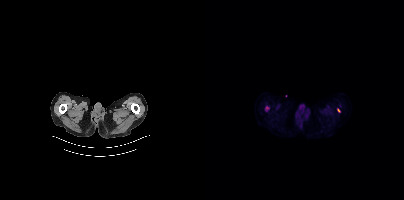
Paired axial CT (left) and PSMA PET (right), 18F-PSMA tracer. Acquired on Siemens Biograph mCT Flow 20. Slice position z = -954 mm. PET matrix 200×200, 4.1 mm in-plane voxel size. Coordinates are pixels of the whole 404×200 image, on the PET (right) panel. Small PSMA-avid foci (2 to 4 PET voxels across) near (center x, center y): (338, 110), (267, 107).